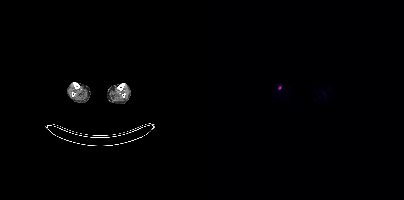
{"modality":"PSMA PET/CT","view":"axial","tracer":"18F-PSMA","image_size":[404,200],"boxes_on":"pet_panel","coord_format":"x0,y0,x1,y1","lesion_bboxes":[],"small_foci_centers":[[279,87]]}